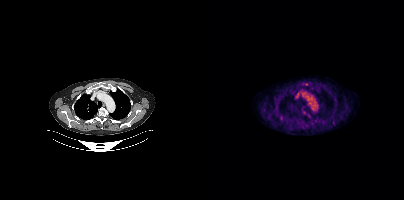
Findings: Coordinates are pixels of the whole 404×200 image, on the PET (right) panel. (showing 2 of 3 foci) Small PSMA-avid foci (2 to 4 PET voxels across) near (center x, center y): (281, 118) / (333, 122).
- Paired axial CT (left) and PSMA PET (right), 18F-PSMA tracer
- PET matrix 200×200, 4.1 mm in-plane voxel size